- a rectangular block over the head has been blanked out for de-identification
- Paired axial CT (left) and PSMA PET (right), 68Ga-PSMA tracer
- acquired on GE Discovery 690
- PET matrix 256×256, 2.7 mm in-plane voxel size
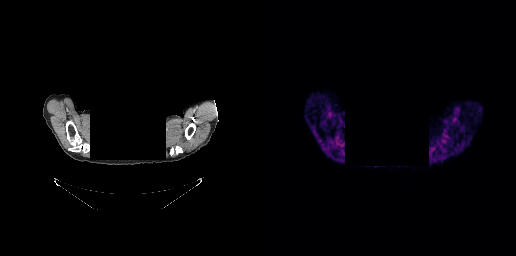
Findings: No tumor lesions annotated on this slice.